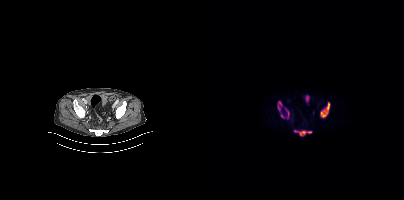
Left: CT. Right: PSMA PET, same axial level, 18F-PSMA tracer. PET matrix 200×200, 4.1 mm in-plane voxel size.
Coordinates are pixels of the whole 404×200 image, on the PET (right) panel. PSMA-avid tumor lesion bounding boxes (partial; 1 more focus not listed):
| # | x0 | y0 | x1 | y1 |
|---|---|---|---|---|
| 1 | 320 | 102 | 329 | 117 |
| 2 | 299 | 131 | 311 | 135 |
| 3 | 278 | 101 | 281 | 110 |
| 4 | 287 | 111 | 289 | 117 |
Small PSMA-avid focus (2 to 4 PET voxels across) near (center x, center y): (282, 115).